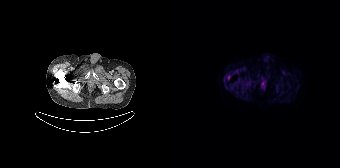
Technique: Two-panel axial: CT | PSMA PET, [18F]PSMA-1007 tracer. PET matrix 168×168, 4.1 mm in-plane voxel size.
Findings: No tumor lesions annotated on this slice.